modality: PSMA PET/CT | tracer: 18F-PSMA | view: axial
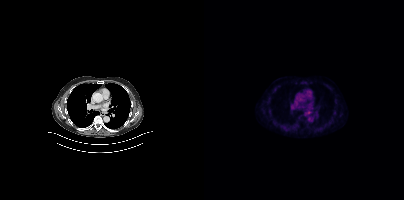
This slice has no annotated PSMA-avid lesion.